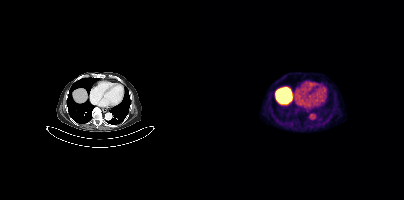
Only PSMA-avid lesion pieces thinner than 2 PET voxels on this slice (not listed).